The head region is masked for de-identification. Paired axial CT (left) and PSMA PET (right), 68Ga tracer. Slice 319 of 373. PET matrix 200×200, 4.1 mm in-plane voxel size.
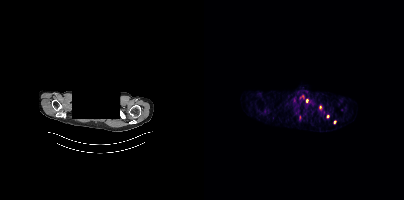
Coordinates are pixels of the whole 404×200 image, on the PET (right) panel. Small PSMA-avid foci (2 to 4 PET voxels across) near (center x, center y): (306, 100); (327, 116); (320, 107); (334, 121).